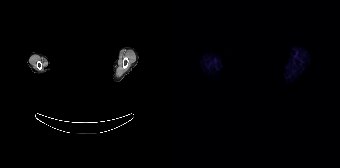
{"modality":"PSMA PET/CT","view":"axial","tracer":"68Ga-PSMA","image_size":[340,168],"boxes_on":"pet_panel","coord_format":"x0,y0,x1,y1","psma_avid_lesions":false,"redaction":"head region blanked (face removed)"}